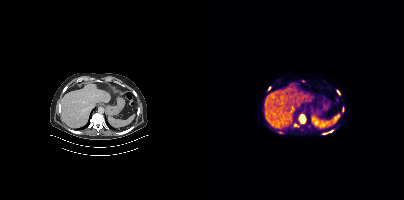
Findings: Coordinates are pixels of the whole 404×200 image, on the PET (right) panel. PSMA-avid tumor lesion bounding boxes (x0, y0)-(x1, y1): (299, 116)-(305, 123) | (294, 124)-(298, 126) | (337, 90)-(339, 94). Small PSMA-avid focus (2 to 4 PET voxels across) near (center x, center y): (330, 131).
- Left: CT. Right: PSMA PET, same axial level, [18F]PSMA-1007 tracer
- acquired on Siemens Biograph mCT Flow 20
- slice 255 of 444